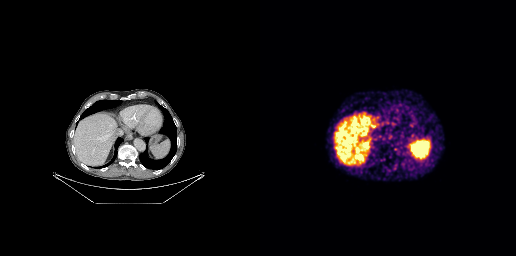
Two-panel axial: CT | PSMA PET, 68Ga tracer. Slice position z = -528 mm. PET matrix 256×256, 2.7 mm in-plane voxel size. Negative for PSMA-avid disease on this slice.